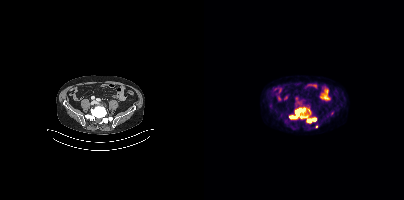
Coordinates are pixels of the whole 404×200 image, on the PET (right) panel. PSMA-avid tumor lesion bounding box (x0, y0)-(x1, y1): (289, 107)-(317, 123). Small PSMA-avid foci (2 to 4 PET voxels across) near (center x, center y): (316, 126) / (308, 110).